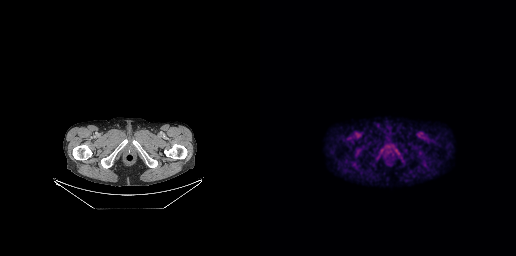
- Two-panel axial: CT | PSMA PET, 18F-PSMA tracer
- acquired on GE Discovery 690
- PET matrix 256×256, 2.7 mm in-plane voxel size
Findings: Coordinates are pixels of the whole 516×256 image, on the PET (right) panel. PSMA-avid tumor lesion bounding box (x1, y1, x2, y2): x1=386 y1=156 x2=392 y2=162.